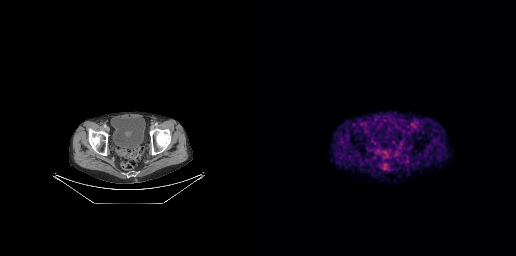
This slice has no annotated PSMA-avid lesion.
modality: PSMA PET/CT | tracer: 18F-PSMA | view: axial | PET matrix: 256×256